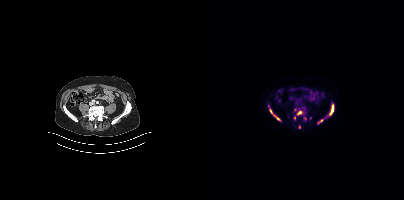
Technique: Paired axial CT (left) and PSMA PET (right), [18F]PSMA-1007 tracer. acquired on Siemens Biograph mCT Flow 20. slice 144 of 429.
Findings: Coordinates are pixels of the whole 404×200 image, on the PET (right) panel. (showing 6 of 7 foci) PSMA-avid tumor lesion bounding boxes (x1, y1, x2, y2): x1=270 y1=109 x2=280 y2=120 / x1=330 y1=104 x2=333 y2=114 / x1=297 y1=111 x2=301 y2=115. Small PSMA-avid foci (2 to 4 PET voxels across) near (center x, center y): (305, 118) / (294, 117) / (321, 120).